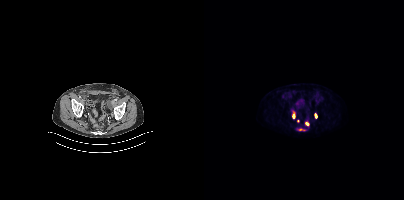
{"modality":"PSMA PET/CT","view":"axial","tracer":"18F","image_size":[404,200],"boxes_on":"pet_panel","coord_format":"x0,y0,x1,y1","lesion_bboxes":[[292,111,295,118],[305,122,309,125],[315,114,317,118],[299,129,304,130]],"small_foci_centers":[[298,121]]}